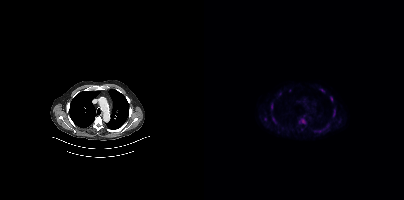
Findings: Coordinates are pixels of the whole 404×200 image, on the PET (right) panel. (showing 10 of 15 foci) PSMA-avid tumor lesion bounding boxes (x1, y1, x2, y2): x1=299 y1=118 x2=305 y2=123 | x1=333 y1=109 x2=335 y2=116 | x1=272 y1=117 x2=276 y2=123 | x1=271 y1=103 x2=272 y2=109 | x1=320 y1=89 x2=324 y2=91. Small PSMA-avid foci (2 to 4 PET voxels across) near (center x, center y): (327, 125) | (331, 98) | (265, 119) | (319, 131) | (280, 93).
Technique: Paired axial CT (left) and PSMA PET (right), [18F]PSMA-1007 tracer. acquired on Siemens Biograph mCT Flow 20.